Face de-identified by blanking a block of the head.
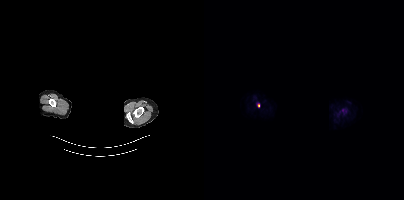
Coordinates are pixels of the whole 404×200 image, on the PET (right) panel. Small PSMA-avid focus (2 to 4 PET voxels across) near (center x, center y): (258, 105).